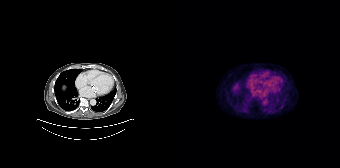
{"modality":"PSMA PET/CT","view":"axial","tracer":"18F-PSMA","image_size":[340,168],"boxes_on":"pet_panel","coord_format":"x0,y0,x1,y1","psma_avid_lesions":false}